- Left: CT. Right: PSMA PET, same axial level, 18F tracer
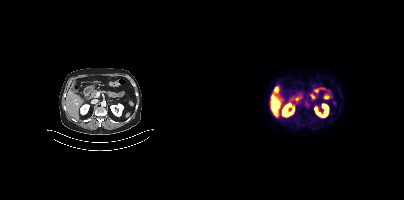
Findings: No tumor lesions annotated on this slice.